Left: CT. Right: PSMA PET, same axial level, 68Ga-PSMA tracer. Slice position z = -378 mm.
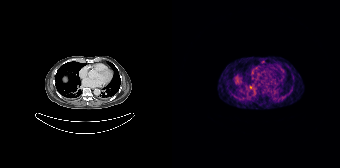
Coordinates are pixels of the whole 340×168 image, on the PET (right) panel. Small PSMA-avid focus (2 to 4 PET voxels across) near (center x, center y): (250, 87).